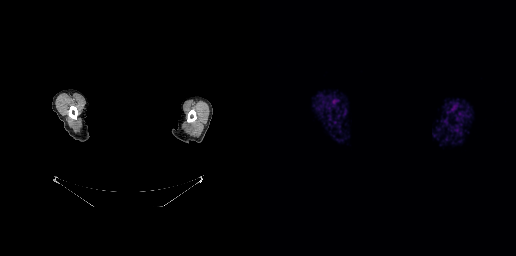
The face region was removed for patient privacy by blanking a rectangle over the head.
This slice has no annotated PSMA-avid lesion.